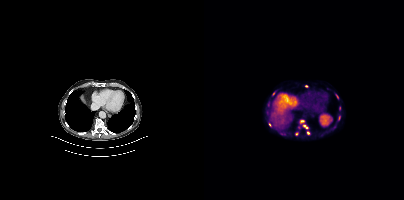
Coordinates are pixels of the whole 404×200 image, on the PET (right) panel. (showing 8 of 9 foci) PSMA-avid tumor lesion bounding boxes (x0,y0,x1,y1): [303,125,307,128]; [300,120,304,122]. Small PSMA-avid foci (2 to 4 PET voxels across) near (center x, center y): (339, 117); (308, 133); (306, 86); (269, 124); (296, 133); (273, 93). Left: CT. Right: PSMA PET, same axial level, [18F]PSMA-1007 tracer. Slice 243 of 413.